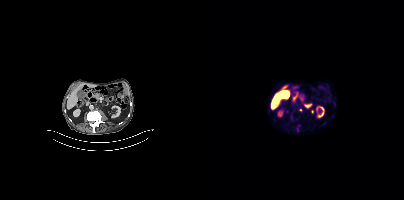
Coordinates are pixels of the whole 404×200 image, on the PET (right) panel. PSMA-avid tumor lesion bounding box (x0, y0)-(x1, y1): (296, 125)-(300, 131). Small PSMA-avid focus (2 to 4 PET voxels across) near (center x, center y): (300, 109).